Paired axial CT (left) and PSMA PET (right), 18F tracer. Acquired on GE Discovery 690.
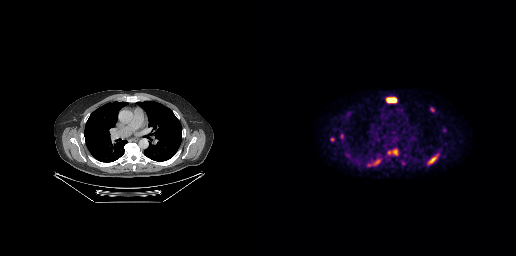
Coordinates are pixels of the whole 516×256 image, on the PET (right) panel. PSMA-avid tumor lesion bounding boxes:
| # | x0 | y0 | x1 | y1 |
|---|---|---|---|---|
| 1 | 386 | 97 | 396 | 102 |
| 2 | 428 | 154 | 438 | 164 |
| 3 | 393 | 150 | 397 | 154 |
| 4 | 430 | 108 | 434 | 111 |
Small PSMA-avid foci (2 to 4 PET voxels across) near (center x, center y): (332, 139); (341, 136); (389, 152); (377, 161).